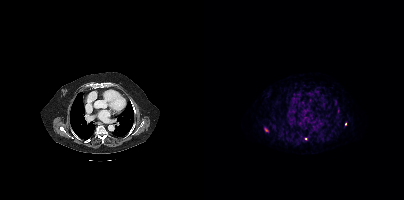
- Paired axial CT (left) and PSMA PET (right), [68Ga]Ga-PSMA-11 tracer
- acquired on Siemens Biograph mCT Flow 20
- slice 292 of 444
- PET matrix 200×200, 4.1 mm in-plane voxel size
Findings: Coordinates are pixels of the whole 404×200 image, on the PET (right) panel. Small PSMA-avid foci (2 to 4 PET voxels across) near (center x, center y): (266, 130); (345, 124); (305, 138).